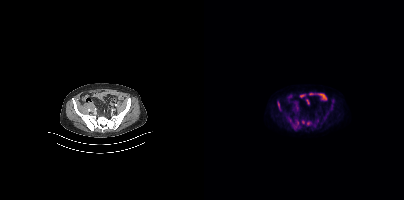
Paired axial CT (left) and PSMA PET (right), 18F tracer. Acquired on Siemens Biograph mCT Flow 20. Slice position z = -1414 mm.
Coordinates are pixels of the whole 404×200 image, on the PET (right) panel. PSMA-avid tumor lesion bounding boxes (partial; 1 more focus not listed):
| # | x0 | y0 | x1 | y1 |
|---|---|---|---|---|
| 1 | 306 | 121 | 311 | 125 |
| 2 | 294 | 121 | 298 | 128 |
| 3 | 278 | 102 | 280 | 110 |
Small PSMA-avid focus (2 to 4 PET voxels across) near (center x, center y): (303, 121).